modality: PSMA PET/CT | tracer: [68Ga]Ga-PSMA-11 | view: axial
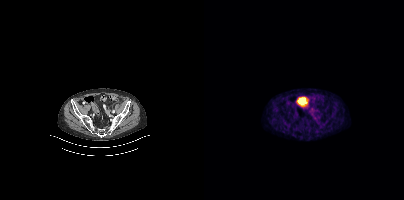
Coordinates are pixels of the whole 404×200 image, on the PET (right) panel. Small PSMA-avid focus (2 to 4 PET voxels across) near (center x, center y): (314, 110).